Two-panel axial: CT | PSMA PET, 68Ga tracer. PET matrix 168×168, 4.1 mm in-plane voxel size.
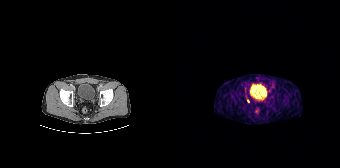
Coordinates are pixels of the whole 340×168 image, on the PET (right) panel. Small PSMA-avid focus (2 to 4 PET voxels across) near (center x, center y): (248, 101).